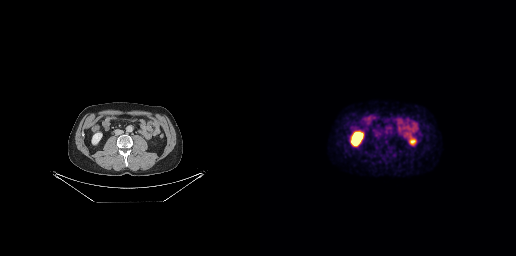
Left: CT. Right: PSMA PET, same axial level, 18F-PSMA tracer. PET matrix 256×256, 2.7 mm in-plane voxel size. Coordinates are pixels of the whole 516×256 image, on the PET (right) panel. Small PSMA-avid focus (2 to 4 PET voxels across) near (center x, center y): (386, 131).